Technique: Left: CT. Right: PSMA PET, same axial level, 18F-PSMA tracer.
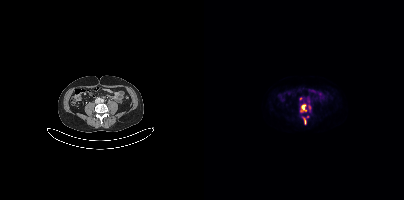
Findings: Coordinates are pixels of the whole 404×200 image, on the PET (right) panel. (showing 5 of 6 foci) PSMA-avid tumor lesion bounding box (x1, y1, x2, y2): x1=300 y1=104 x2=305 y2=111. Small PSMA-avid foci (2 to 4 PET voxels across) near (center x, center y): (309, 107) | (301, 98) | (303, 118) | (307, 116).